- Left: CT. Right: PSMA PET, same axial level, [18F]PSMA-1007 tracer
- PET matrix 256×256, 2.7 mm in-plane voxel size
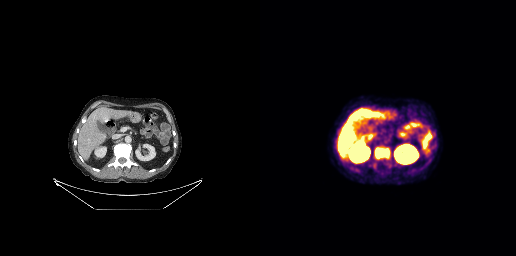
Findings: Coordinates are pixels of the whole 516×256 image, on the PET (right) panel. PSMA-avid tumor lesion bounding box (x0,y0,x1,y1): [375,147,389,158].